- Two-panel axial: CT | PSMA PET, 18F-PSMA tracer
- slice position z = -181 mm
- a rectangular block over the head has been blanked out for de-identification
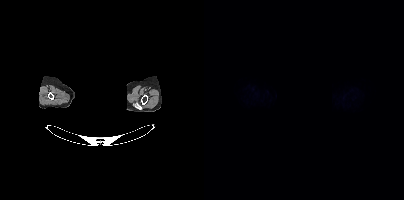
Findings: No tumor lesions annotated on this slice.